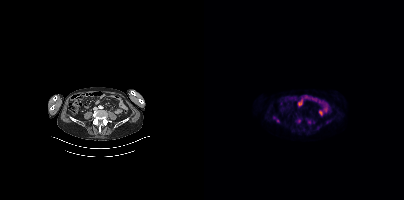
{"modality":"PSMA PET/CT","view":"axial","tracer":"[18F]PSMA-1007","image_size":[404,200],"boxes_on":"pet_panel","coord_format":"x0,y0,x1,y1","partial":true,"lesion_bboxes":[],"small_foci_centers":[[299,120],[278,120],[309,121]]}